modality: PSMA PET/CT | tracer: 18F-PSMA | view: axial
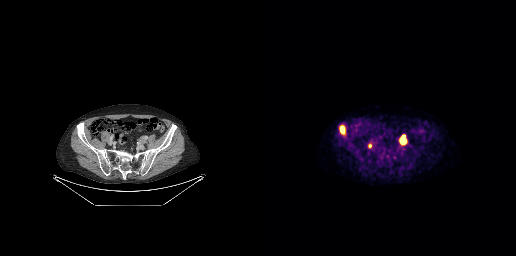
Coordinates are pixels of the whole 516×256 image, on the PET (right) panel. PSMA-avid tumor lesion bounding boxes (x0, y0)-(x1, y1): (400, 135)-(406, 144) / (341, 127)-(343, 132). Small PSMA-avid focus (2 to 4 PET voxels across) near (center x, center y): (369, 145).